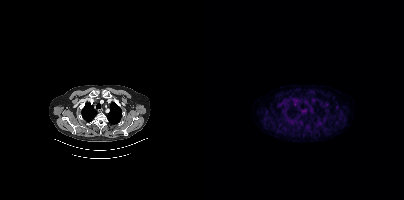
No tumor lesions annotated on this slice.
modality: PSMA PET/CT | tracer: 18F | view: axial | PET matrix: 200×200